Two-panel axial: CT | PSMA PET, 68Ga-PSMA tracer. Acquired on GE Discovery 690. PET matrix 256×256, 2.7 mm in-plane voxel size.
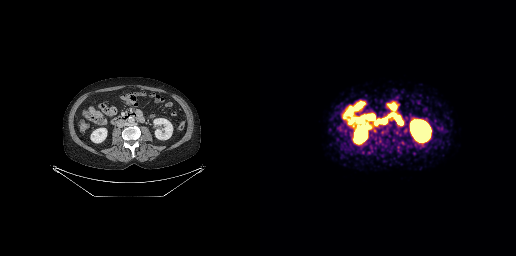
Only PSMA-avid lesion pieces thinner than 2 PET voxels on this slice (not listed).